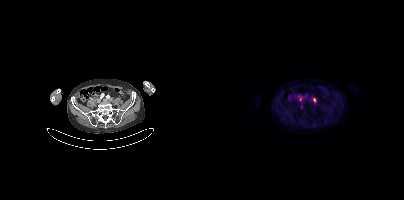
{"image_size":[404,200],"boxes_on":"pet_panel","coord_format":"x0,y0,x1,y1","partial":true,"lesion_bboxes":[[313,98,315,102]],"small_foci_centers":[[300,99]],"modality":"PSMA PET/CT","view":"axial","tracer":"[18F]PSMA-1007"}